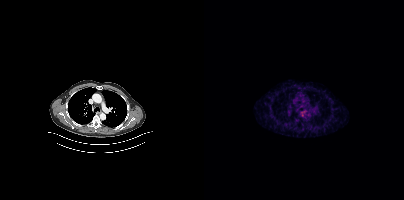
Findings: No PSMA-avid tumor lesions on this slice.
Technique: Left: CT. Right: PSMA PET, same axial level, [68Ga]Ga-PSMA-11 tracer. slice position z = -1006 mm. PET matrix 200×200, 4.1 mm in-plane voxel size.